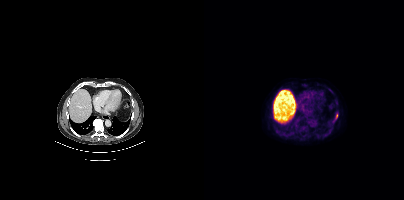
Findings: Coordinates are pixels of the whole 404×200 image, on the PET (right) panel. PSMA-avid tumor lesion bounding box (x1, y1, x2, y2): x1=333 y1=114 x2=337 y2=121.
- Paired axial CT (left) and PSMA PET (right), 18F tracer
- slice 266 of 417